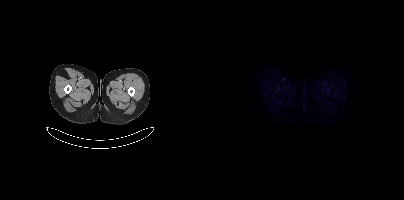
- Paired axial CT (left) and PSMA PET (right), 18F-PSMA tracer
- acquired on Siemens Biograph mCT Flow 20
- slice position z = -892 mm
- PET matrix 200×200, 4.1 mm in-plane voxel size
Findings: This slice has no annotated PSMA-avid lesion.